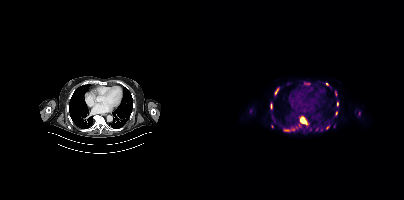
{"modality":"PSMA PET/CT","view":"axial","tracer":"[18F]PSMA-1007","image_size":[404,200],"boxes_on":"pet_panel","coord_format":"x0,y0,x1,y1","partial":true,"lesion_bboxes":[[300,117,307,124],[284,129,289,131],[275,88,278,94],[337,102,338,106],[335,111,337,115],[271,104,272,108]],"small_foci_centers":[[292,129],[316,129],[327,84],[335,93],[296,127],[327,127]]}